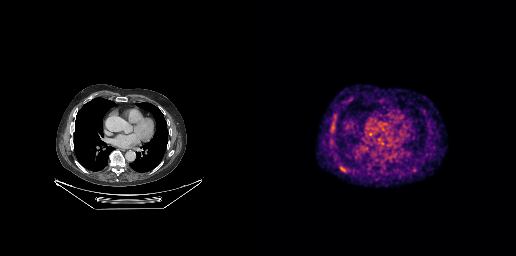
Technique: Two-panel axial: CT | PSMA PET, [18F]PSMA-1007 tracer. PET matrix 256×256, 2.7 mm in-plane voxel size.
Findings: Coordinates are pixels of the whole 516×256 image, on the PET (right) panel. PSMA-avid tumor lesion bounding boxes (x1, y1, x2, y2): x1=331 y1=117 x2=336 y2=127 / x1=339 y1=166 x2=345 y2=172.